Technique: Two-panel axial: CT | PSMA PET, [18F]PSMA-1007 tracer. acquired on Siemens Biograph mCT Flow 20. slice 71 of 423.
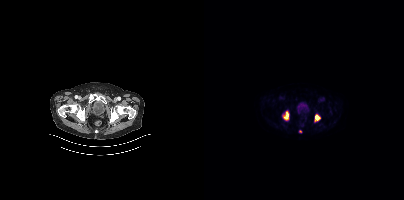
Findings: Coordinates are pixels of the whole 404×200 image, on the PET (right) panel. PSMA-avid tumor lesion bounding boxes (x0, y0)-(x1, y1): (283, 111)-(288, 119) / (315, 114)-(320, 121). Small PSMA-avid focus (2 to 4 PET voxels across) near (center x, center y): (300, 131).